- Two-panel axial: CT | PSMA PET, 18F-PSMA tracer
- slice 124 of 435
- PET matrix 200×200, 4.1 mm in-plane voxel size
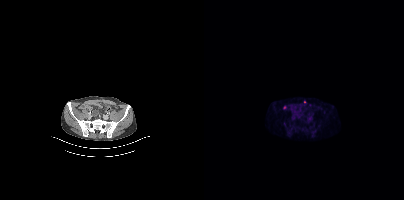
Findings: Coordinates are pixels of the whole 404×200 image, on the PET (right) panel. Small PSMA-avid focus (2 to 4 PET voxels across) near (center x, center y): (304, 101).